Paired axial CT (left) and PSMA PET (right), 18F tracer. Acquired on Siemens Biograph mCT Flow 20. An anonymization step blacked out a rectangle over the head in this scan.
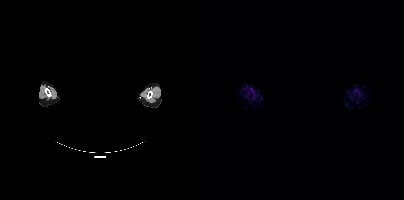
Negative for PSMA-avid disease on this slice.